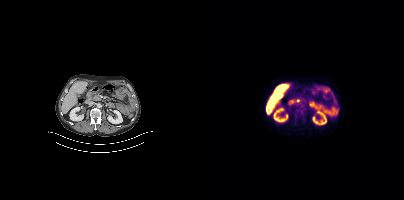
No tumor lesions annotated on this slice.